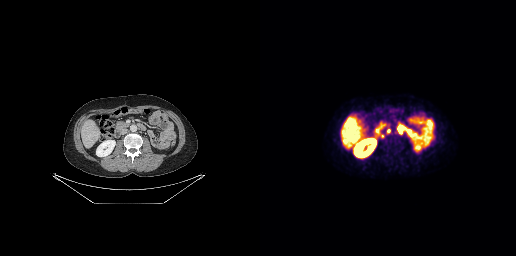
Coordinates are pixels of the whole 516×256 image, on the PET (right) panel. PSMA-avid tumor lesion bounding boxes (x0, y0)-(x1, y1): (380, 134)-(384, 138) / (397, 129)-(401, 134). Small PSMA-avid focus (2 to 4 PET voxels across) near (center x, center y): (388, 130).
modality: PSMA PET/CT | tracer: 18F | view: axial | PET matrix: 256×256